- Two-panel axial: CT | PSMA PET, 18F tracer
- slice position z = -1022 mm
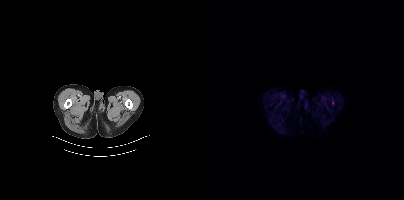
Findings: No PSMA-avid tumor lesions on this slice.